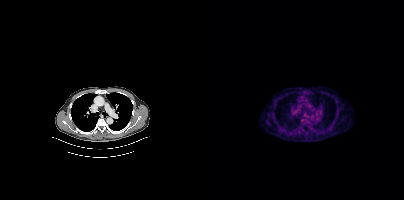
Findings: Coordinates are pixels of the whole 404×200 image, on the PET (right) panel. PSMA-avid tumor lesion bounding box (x0,y0,x1,y1): [301,118,305,123].
Technique: Paired axial CT (left) and PSMA PET (right), 18F-PSMA tracer. acquired on Siemens Biograph mCT Flow 20. PET matrix 200×200, 4.1 mm in-plane voxel size.